- a rectangle over the head was blacked out to remove identifiable facial features
- Paired axial CT (left) and PSMA PET (right), [18F]PSMA-1007 tracer
- acquired on Siemens Biograph mCT Flow 20
- PET matrix 200×200, 4.1 mm in-plane voxel size
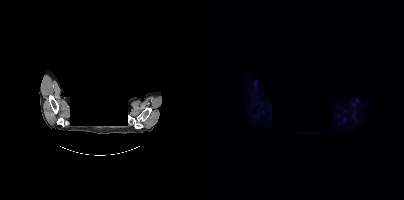
Findings: This slice has no annotated PSMA-avid lesion.